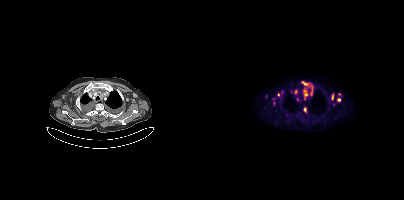
{"modality":"PSMA PET/CT","view":"axial","tracer":"18F","image_size":[404,200],"boxes_on":"pet_panel","coord_format":"x0,y0,x1,y1","partial":true,"lesion_bboxes":[[302,81,313,95],[303,88,307,99],[273,98,275,105],[304,107,306,111],[332,95,333,99]],"small_foci_centers":[[338,99],[295,91],[278,94]]}